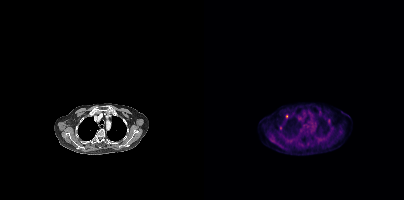
{"modality":"PSMA PET/CT","view":"axial","tracer":"18F-PSMA","image_size":[404,200],"boxes_on":"pet_panel","coord_format":"x0,y0,x1,y1","partial":true,"lesion_bboxes":[[319,138,324,140]],"small_foci_centers":[[329,120],[286,116],[280,127]]}